modality: PSMA PET/CT | tracer: [18F]PSMA-1007 | view: axial | PET matrix: 200×200
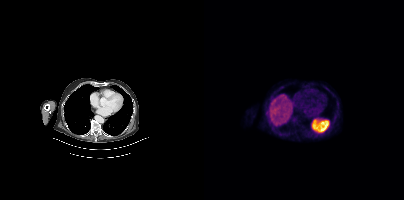
No PSMA-avid tumor lesions on this slice.